Two-panel axial: CT | PSMA PET, 68Ga tracer. Acquired on GE Discovery 690. Slice position z = -391 mm.
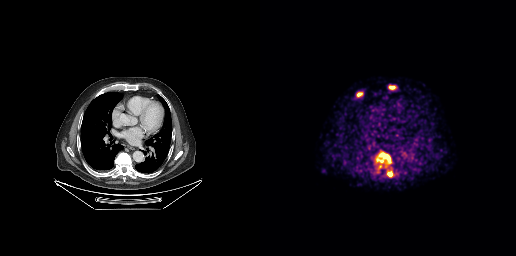
Coordinates are pixels of the whole 516×256 image, on the PET (right) panel. PSMA-avid tumor lesion bounding boxes (partial; 1 more focus not listed):
| # | x0 | y0 | x1 | y1 |
|---|---|---|---|---|
| 1 | 375 | 151 | 391 | 169 |
| 2 | 387 | 170 | 393 | 177 |
| 3 | 356 | 92 | 362 | 97 |
| 4 | 389 | 85 | 395 | 89 |